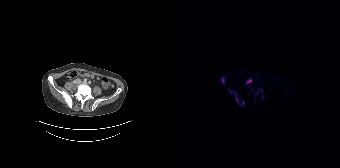
Two-panel axial: CT | PSMA PET, 18F-PSMA tracer. Slice position z = -1374 mm.
Coordinates are pixels of the whole 340×168 image, on the PET (right) panel. PSMA-avid tumor lesion bounding boxes:
| # | x0 | y0 | x1 | y1 |
|---|---|---|---|---|
| 1 | 255 | 88 | 262 | 94 |
| 2 | 221 | 77 | 224 | 83 |
| 3 | 235 | 93 | 238 | 102 |
| 4 | 247 | 79 | 251 | 83 |
| 5 | 228 | 89 | 232 | 92 |
Small PSMA-avid focus (2 to 4 PET voxels across) near (center x, center y): (243, 102).